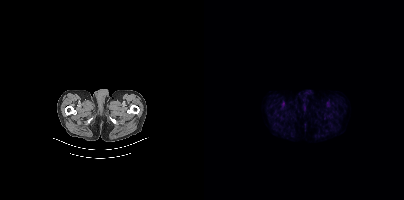
Technique: Paired axial CT (left) and PSMA PET (right), [18F]PSMA-1007 tracer. acquired on Siemens Biograph mCT Flow 20. slice position z = -1552 mm. PET matrix 200×200, 4.1 mm in-plane voxel size.
Findings: No PSMA-avid tumor lesions on this slice.